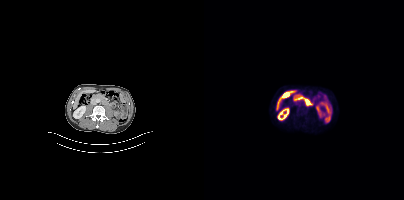
modality: PSMA PET/CT | tracer: [18F]PSMA-1007 | view: axial | PET matrix: 200×200
No PSMA-avid tumor lesions on this slice.